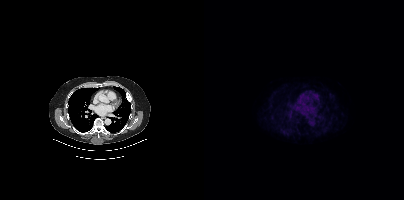
Left: CT. Right: PSMA PET, same axial level, 18F tracer. Slice position z = -538 mm. No tumor lesions annotated on this slice.